Head region blanked for anonymization (face removed). Two-panel axial: CT | PSMA PET, 68Ga tracer. Slice 169 of 195.
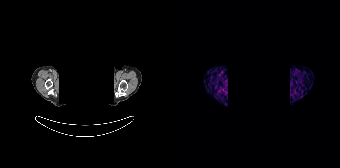
No tumor lesions annotated on this slice.